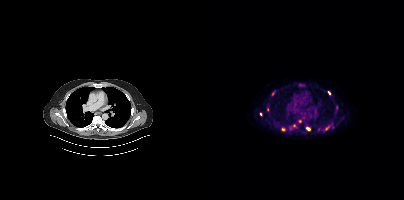
modality: PSMA PET/CT | tracer: 18F-PSMA | view: axial | PET matrix: 200×200
Coordinates are pixels of the whole 404×200 image, on the PET (right) panel. (showing 6 of 7 foci) PSMA-avid tumor lesion bounding box (x0,y0,x1,y1): [306,127,310,130]. Small PSMA-avid foci (2 to 4 PET voxels across) near (center x, center y): (283, 129), (329, 92), (300, 121), (260, 114), (294, 125).